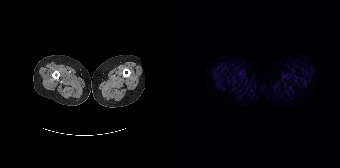
Left: CT. Right: PSMA PET, same axial level, 68Ga tracer. Acquired on Siemens Biograph 64-4R TruePoint. PET matrix 168×168, 4.1 mm in-plane voxel size. No PSMA-avid tumor lesions on this slice.